Two-panel axial: CT | PSMA PET, 18F tracer. Slice 38 of 263.
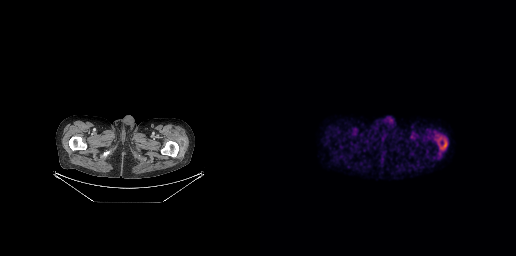
No tumor lesions annotated on this slice.